A rectangle over the head was blacked out to remove identifiable facial features. Left: CT. Right: PSMA PET, same axial level, 18F tracer. Acquired on Siemens Biograph mCT Flow 20. Slice position z = -880 mm.
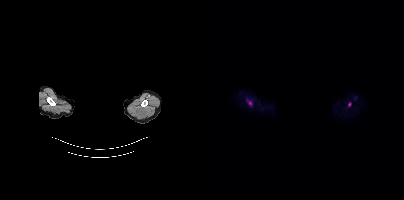
Coordinates are pixels of the whole 404×200 image, on the PET (right) panel. PSMA-avid tumor lesion bounding box (x0, y0)-(x1, y1): (246, 99)-(252, 105). Small PSMA-avid focus (2 to 4 PET voxels across) near (center x, center y): (349, 104).